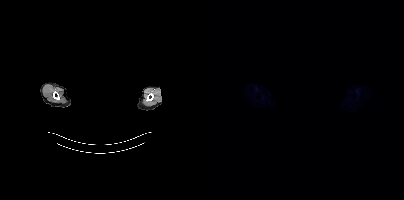
Two-panel axial: CT | PSMA PET, 18F tracer. Slice position z = -940 mm. A rectangle over the head was blacked out to remove identifiable facial features. No PSMA-avid tumor lesions on this slice.